deidentification: head region blacked out before release | modality: PSMA PET/CT | tracer: 68Ga | view: axial | PET matrix: 256×256
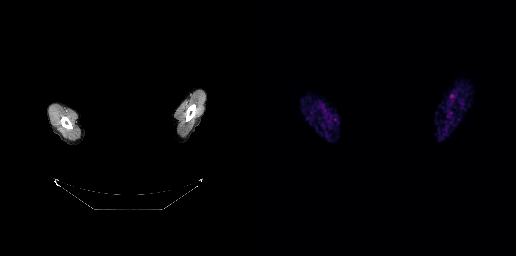
No tumor lesions annotated on this slice.